- the face region was removed for patient privacy by blanking a rectangle over the head
- Left: CT. Right: PSMA PET, same axial level, [68Ga]Ga-PSMA-11 tracer
- acquired on GE Discovery 690
- PET matrix 256×256, 2.7 mm in-plane voxel size
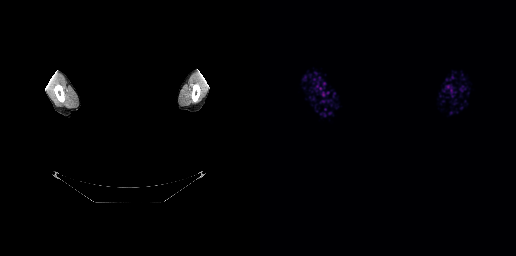
Findings: No tumor lesions annotated on this slice.